Two-panel axial: CT | PSMA PET, [18F]PSMA-1007 tracer. Acquired on Siemens Biograph mCT Flow 20. Slice position z = -50 mm. PET matrix 200×200, 4.1 mm in-plane voxel size.
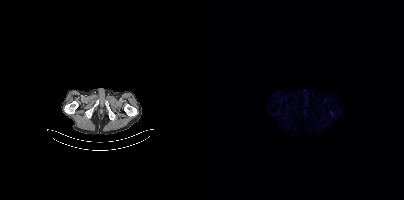
No PSMA-avid tumor lesions on this slice.